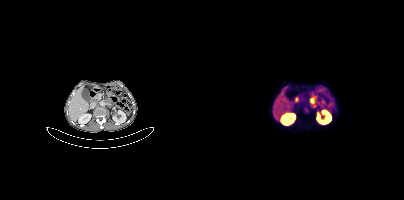
Two-panel axial: CT | PSMA PET, 68Ga-PSMA tracer. Acquired on Siemens Biograph mCT Flow 20. Slice 182 of 409. PET matrix 200×200, 4.1 mm in-plane voxel size. Coordinates are pixels of the whole 404×200 image, on the PET (right) panel. PSMA-avid tumor lesion bounding box (x0, y0)-(x1, y1): (310, 96)-(316, 106).